Paired axial CT (left) and PSMA PET (right), 18F-PSMA tracer. Acquired on Siemens Biograph mCT Flow 20. Slice position z = -1434 mm.
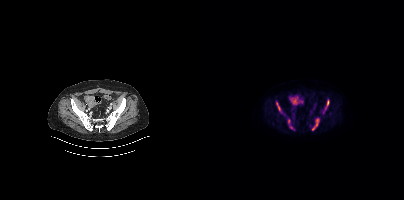
Coordinates are pixels of the whole 404×200 image, on the PET (right) panel. PSMA-avid tumor lesion bounding boxes (x0, y0)-(x1, y1): (312, 118)-(319, 130) | (276, 102)-(280, 111) | (325, 100)-(329, 109) | (288, 119)-(290, 123). Small PSMA-avid focus (2 to 4 PET voxels across) near (center x, center y): (291, 127).